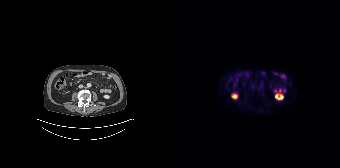
Paired axial CT (left) and PSMA PET (right), [18F]PSMA-1007 tracer. No tumor lesions annotated on this slice.